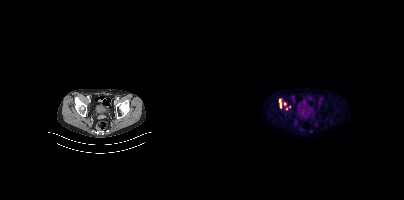
Coordinates are pixels of the whole 404×200 image, on the PET (right) panel. PSMA-avid tumor lesion bounding boxes (partial; 1 more focus not listed):
| # | x0 | y0 | x1 | y1 |
|---|---|---|---|---|
| 1 | 279 | 99 | 281 | 107 |
Small PSMA-avid foci (2 to 4 PET voxels across) near (center x, center y): (286, 108); (284, 103); (289, 106).
Two-panel axial: CT | PSMA PET, [18F]PSMA-1007 tracer. Acquired on Siemens Biograph mCT Flow 20. Slice position z = -1451 mm. PET matrix 200×200, 4.1 mm in-plane voxel size.